modality: PSMA PET/CT | tracer: 18F | view: axial | PET matrix: 200×200
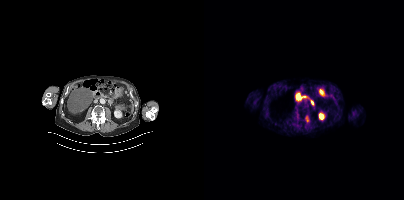
Coordinates are pixels of the whole 404×200 image, on the PET (right) panel. PSMA-avid tumor lesion bounding box (x0, y0)-(x1, y1): (305, 116)-(309, 122).